Paired axial CT (left) and PSMA PET (right), [68Ga]Ga-PSMA-11 tracer. PET matrix 168×168, 4.1 mm in-plane voxel size.
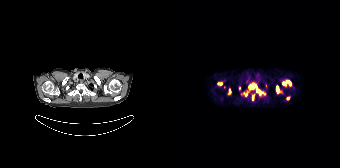
Coordinates are pixels of the whole 340×168 image, on the PET (right) panel. (showing 9 of 12 foci) PSMA-avid tumor lesion bounding boxes (x0, y0)-(x1, y1): (259, 91)-(264, 96) / (252, 84)-(256, 88) / (276, 86)-(279, 92) / (288, 81)-(291, 85) / (229, 89)-(230, 93) / (218, 83)-(222, 84). Small PSMA-avid foci (2 to 4 PET voxels across) near (center x, center y): (283, 83) / (288, 98) / (249, 87).